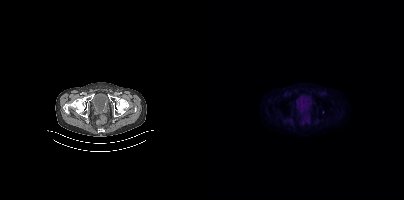
modality: PSMA PET/CT | tracer: 18F-PSMA | view: axial
Only PSMA-avid lesion pieces thinner than 2 PET voxels on this slice (not listed).